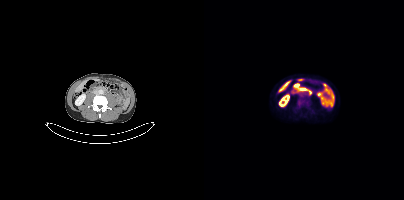
{"modality":"PSMA PET/CT","view":"axial","tracer":"[18F]PSMA-1007","image_size":[404,200],"boxes_on":"pet_panel","coord_format":"x0,y0,x1,y1","lesion_bboxes":[[298,99,302,104]]}